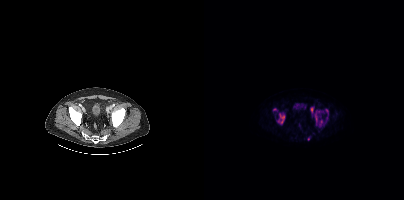
Coordinates are pixels of the whole 404×200 image, on the PET (right) panel. (showing 6 of 10 foci) PSMA-avid tumor lesion bounding boxes (x0,y0,x1,y1): [280,114,284,123], [315,111,317,122], [320,120,322,125], [326,109,328,113]. Small PSMA-avid foci (2 to 4 PET voxels across) near (center x, center y): (308, 138), (318, 111).